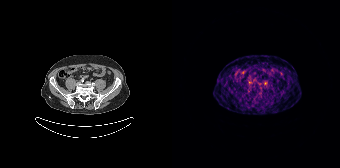
{"image_size":[340,168],"boxes_on":"pet_panel","coord_format":"x0,y0,x1,y1","lesion_bboxes":[],"small_foci_centers":[[249,81]],"modality":"PSMA PET/CT","view":"axial","tracer":"68Ga"}